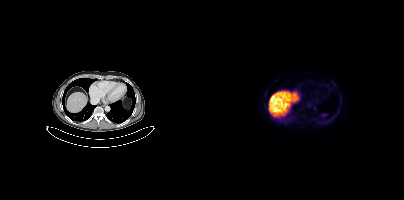
This slice has no annotated PSMA-avid lesion. Paired axial CT (left) and PSMA PET (right), [18F]PSMA-1007 tracer. Acquired on Siemens Biograph mCT Flow 20.